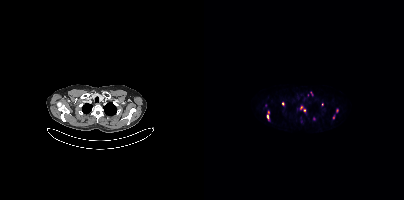
Findings: Coordinates are pixels of the whole 404×200 image, on the PET (right) panel. (showing 9 of 12 foci) PSMA-avid tumor lesion bounding boxes (x0, y0)-(x1, y1): (267, 110)-(269, 118) | (310, 91)-(313, 95). Small PSMA-avid foci (2 to 4 PET voxels across) near (center x, center y): (301, 107) | (337, 111) | (265, 105) | (322, 104) | (304, 109) | (333, 117) | (282, 103).
Technique: Left: CT. Right: PSMA PET, same axial level, 68Ga tracer. acquired on Siemens Biograph mCT Flow 20. slice position z = -957 mm.